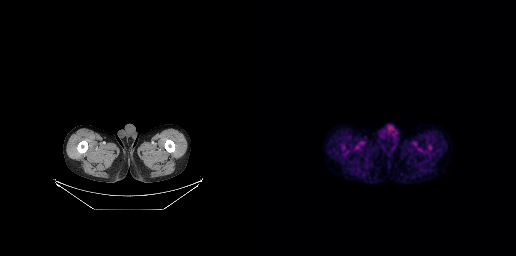
Negative for PSMA-avid disease on this slice. Two-panel axial: CT | PSMA PET, [18F]PSMA-1007 tracer. PET matrix 256×256, 2.7 mm in-plane voxel size.